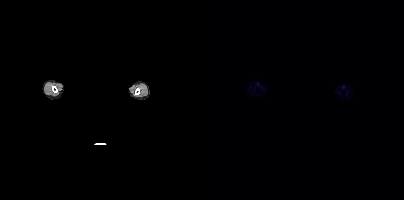
{"modality":"PSMA PET/CT","view":"axial","tracer":"18F-PSMA","image_size":[404,200],"boxes_on":"pet_panel","coord_format":"x0,y0,x1,y1","psma_avid_lesions":false,"de-identification":"face masked with black rectangle"}